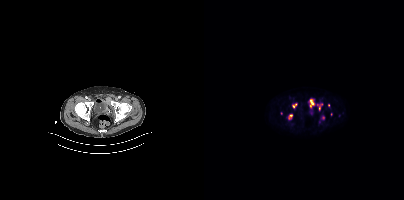
Coordinates are pixels of the whole 404×200 image, on the PET (right) panel. (showing 4 of 5 foci) PSMA-avid tumor lesion bounding boxes (x1, y1, x2, y2): x1=310 y1=99 x2=313 y2=106 / x1=288 y1=115 x2=292 y2=119. Small PSMA-avid foci (2 to 4 PET voxels across) near (center x, center y): (320, 106) / (293, 106).